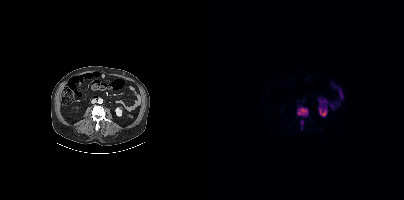
- Paired axial CT (left) and PSMA PET (right), 18F-PSMA tracer
- slice position z = -1453 mm
Findings: Coordinates are pixels of the whole 404×200 image, on the PET (right) panel. (showing 2 of 3 foci) PSMA-avid tumor lesion bounding boxes (x0,y0,x1,y1): [297,107,308,116]; [301,120,303,124].